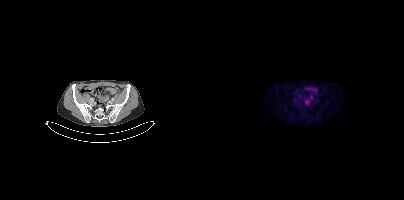
- Two-panel axial: CT | PSMA PET, 18F tracer
- slice 111 of 448
- PET matrix 200×200, 4.1 mm in-plane voxel size
Findings: No PSMA-avid tumor lesions on this slice.